deidentification: facial region redacted | modality: PSMA PET/CT | tracer: 18F | view: axial | PET matrix: 200×200
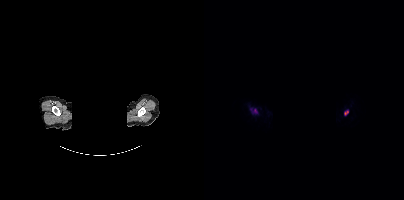
Coordinates are pixels of the whole 404×200 image, on the PET (right) panel. PSMA-avid tumor lesion bounding boxes (x0,y0,x1,y1): [250,108,257,113], [344,110,348,115].